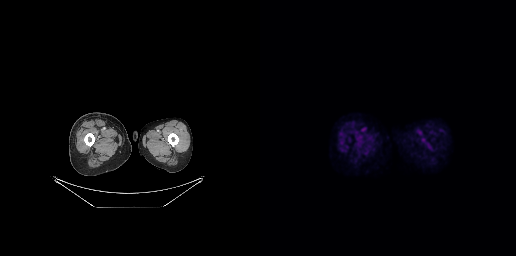
{"modality":"PSMA PET/CT","view":"axial","tracer":"18F-PSMA","image_size":[516,256],"boxes_on":"pet_panel","coord_format":"x0,y0,x1,y1","psma_avid_lesions":false}